Technique: Paired axial CT (left) and PSMA PET (right), 18F tracer. acquired on Siemens Biograph mCT Flow 20. PET matrix 200×200, 4.1 mm in-plane voxel size.
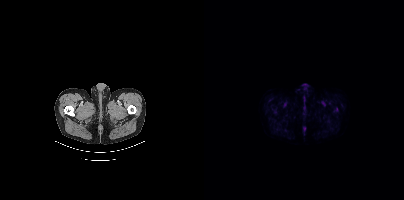
Findings: Negative for PSMA-avid disease on this slice.